A rectangular privacy mask was applied before release. Paired axial CT (left) and PSMA PET (right), 18F-PSMA tracer. PET matrix 200×200, 4.1 mm in-plane voxel size.
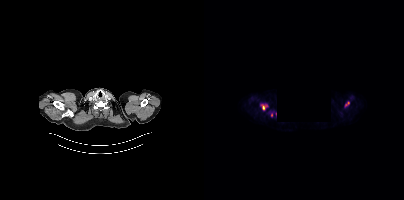
Coordinates are pixels of the whole 404×200 image, on the PET (right) panel. PSMA-avid tumor lesion bounding boxes (partial; 3 more foci not listed):
| # | x0 | y0 | x1 | y1 |
|---|---|---|---|---|
| 1 | 262 | 105 | 264 | 109 |